modality: PSMA PET/CT | tracer: 68Ga-PSMA | view: axial
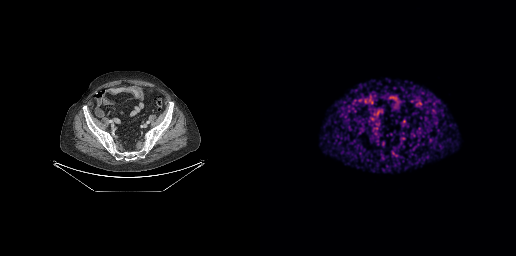
This slice has no annotated PSMA-avid lesion.